Technique: Left: CT. Right: PSMA PET, same axial level, 68Ga tracer. slice 9 of 195. PET matrix 168×168, 4.1 mm in-plane voxel size.
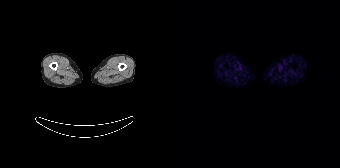
Findings: This slice has no annotated PSMA-avid lesion.